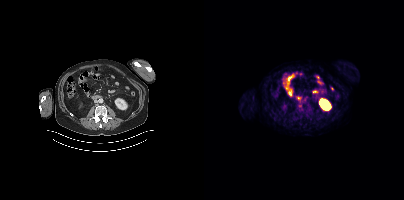
Only PSMA-avid lesion pieces thinner than 2 PET voxels on this slice (not listed). Two-panel axial: CT | PSMA PET, 68Ga tracer.